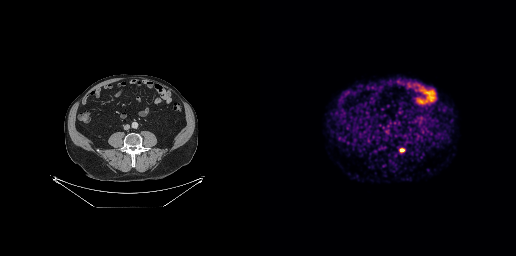
{"modality":"PSMA PET/CT","view":"axial","tracer":"68Ga","image_size":[516,256],"boxes_on":"pet_panel","coord_format":"x0,y0,x1,y1","lesion_bboxes":[[399,148,405,152]]}